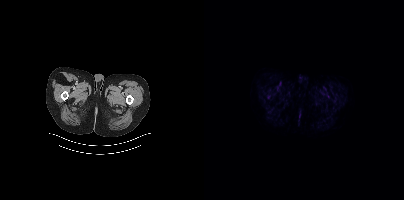
Technique: Two-panel axial: CT | PSMA PET, [18F]PSMA-1007 tracer. acquired on Siemens Biograph mCT Flow 20. PET matrix 200×200, 4.1 mm in-plane voxel size.
Findings: No PSMA-avid tumor lesions on this slice.